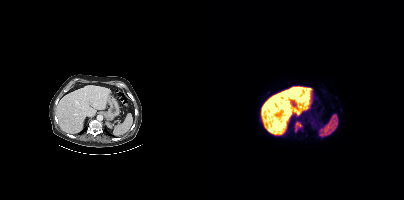
Paired axial CT (left) and PSMA PET (right), 18F-PSMA tracer. PET matrix 200×200, 4.1 mm in-plane voxel size. Coordinates are pixels of the whole 404×200 image, on the PET (right) panel. PSMA-avid tumor lesion bounding box (x0, y0)-(x1, y1): (294, 121)-(302, 131).